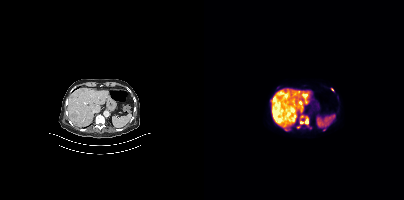
{"modality":"PSMA PET/CT","view":"axial","tracer":"18F-PSMA","image_size":[404,200],"boxes_on":"pet_panel","coord_format":"x0,y0,x1,y1","lesion_bboxes":[[300,115,308,124]],"small_foci_centers":[[301,122],[332,89],[286,129]]}